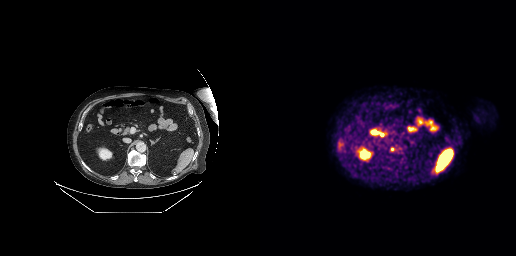
Paired axial CT (left) and PSMA PET (right), [18F]PSMA-1007 tracer. Acquired on GE Discovery 690. Slice 182 of 299.
Coordinates are pixels of the whole 516×256 image, on the PET (right) panel. PSMA-avid tumor lesion bounding boxes:
| # | x0 | y0 | x1 | y1 |
|---|---|---|---|---|
| 1 | 390 | 147 | 394 | 151 |